modality: PSMA PET/CT | tracer: 18F-PSMA | view: axial | PET matrix: 200×200
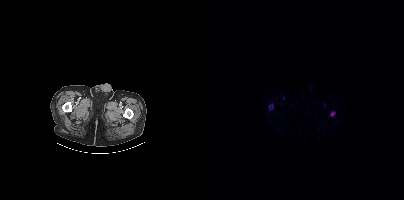
Coordinates are pixels of the whole 404×200 image, on the PET (right) panel. PSMA-avid tumor lesion bounding boxes (x0,y0,x1,y1): [331,111,335,116] [269,104,273,109].